Left: CT. Right: PSMA PET, same axial level, 18F-PSMA tracer. Acquired on Siemens Biograph mCT Flow 20.
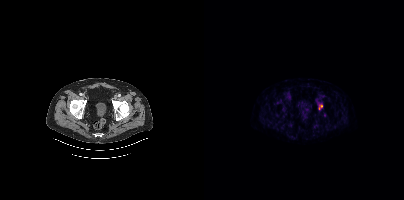
Coordinates are pixels of the whole 404×200 image, on the PET (right) panel. PSMA-avid tumor lesion bounding boxes:
| # | x0 | y0 | x1 | y1 |
|---|---|---|---|---|
| 1 | 319 | 105 | 322 | 109 |